Left: CT. Right: PSMA PET, same axial level, 18F-PSMA tracer. Acquired on Siemens Biograph mCT Flow 20. PET matrix 200×200, 4.1 mm in-plane voxel size.
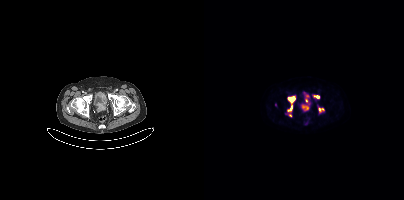
Coordinates are pixels of the whole 404×200 image, on the PET (right) panel. PSMA-avid tumor lesion bounding boxes (partial; 1 more focus not listed):
| # | x0 | y0 | x1 | y1 |
|---|---|---|---|---|
| 1 | 302 | 104 | 308 | 110 |
| 2 | 288 | 95 | 295 | 102 |
| 3 | 306 | 94 | 309 | 98 |
| 4 | 288 | 105 | 292 | 110 |
| 5 | 319 | 108 | 323 | 110 |
| 6 | 314 | 96 | 319 | 98 |
Small PSMA-avid foci (2 to 4 PET voxels across) near (center x, center y): (306, 101); (275, 104).